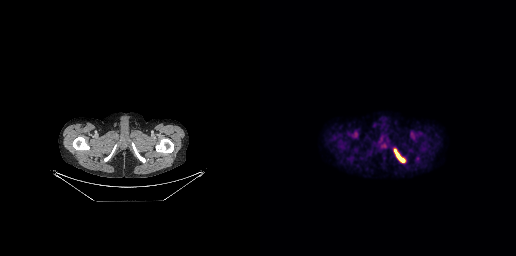
Coordinates are pixels of the whole 516×256 image, on the PET (right) panel. PSMA-avid tumor lesion bounding box (x1, y1, x2, y2): x1=394 y1=149 x2=405 y2=162.